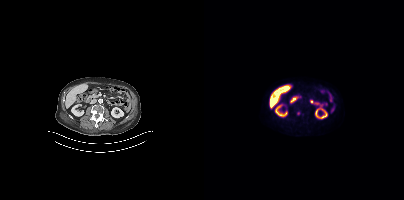
Coordinates are pixels of the whole 404×200 image, on the PET (right) panel. PSMA-avid tumor lesion bounding box (x0,y0,x1,y1): [297,111,300,115].